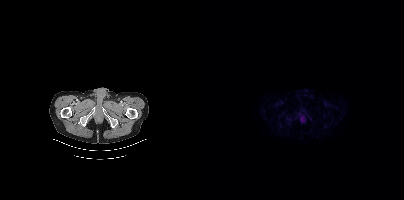
{"modality":"PSMA PET/CT","view":"axial","tracer":"18F","image_size":[404,200],"boxes_on":"pet_panel","coord_format":"x0,y0,x1,y1","lesion_bboxes":[],"small_foci_centers":[[290,119]]}